Left: CT. Right: PSMA PET, same axial level, [68Ga]Ga-PSMA-11 tracer. PET matrix 168×168, 4.1 mm in-plane voxel size.
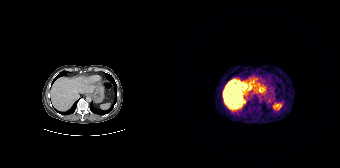
No tumor lesions annotated on this slice.